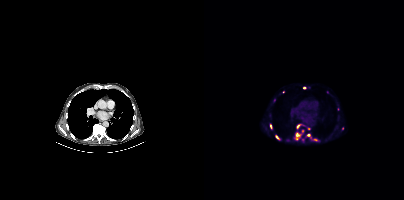
Findings: Coordinates are pixels of the whole 404×200 image, on the PET (right) panel. (showing 12 of 13 foci) PSMA-avid tumor lesion bounding boxes (x0, y0)-(x1, y1): (296, 133)-(300, 139); (276, 135)-(279, 139); (270, 124)-(271, 128). Small PSMA-avid foci (2 to 4 PET voxels across) near (center x, center y): (298, 126); (302, 131); (304, 87); (342, 128); (308, 134); (315, 139); (283, 91); (308, 128); (310, 138).
- Left: CT. Right: PSMA PET, same axial level, [18F]PSMA-1007 tracer